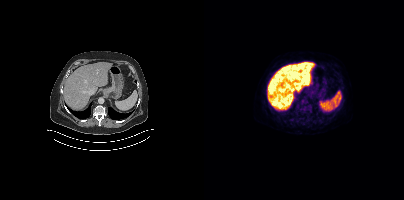
{"modality":"PSMA PET/CT","view":"axial","tracer":"[18F]PSMA-1007","image_size":[404,200],"boxes_on":"pet_panel","coord_format":"x0,y0,x1,y1","lesion_bboxes":[[305,106,309,110]]}